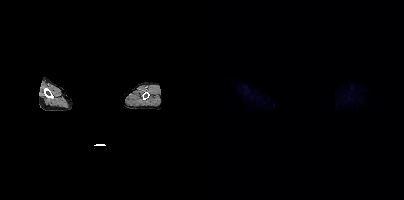
Technique: Left: CT. Right: PSMA PET, same axial level, 18F tracer.
Note: The head region is masked for de-identification.
Findings: No tumor lesions annotated on this slice.